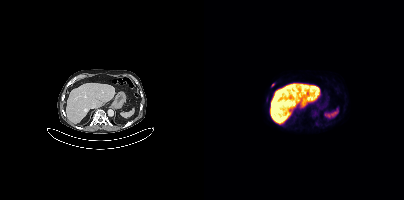
{"modality":"PSMA PET/CT","view":"axial","tracer":"18F","image_size":[404,200],"boxes_on":"pet_panel","coord_format":"x0,y0,x1,y1","partial":true,"lesion_bboxes":[],"small_foci_centers":[[272,84]]}